modality: PSMA PET/CT | tracer: [68Ga]Ga-PSMA-11 | view: axial
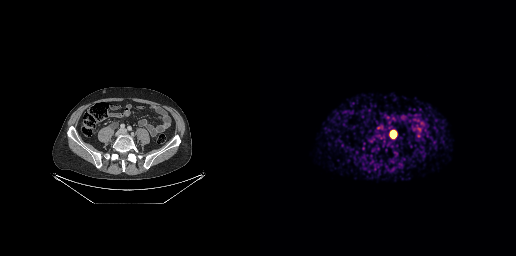
Coordinates are pixels of the whole 516×256 image, on the PET (right) panel. PSMA-avid tumor lesion bounding box (x1, y1, x2, y2): x1=391 y1=131 x2=395 y2=136.